Left: CT. Right: PSMA PET, same axial level, 18F-PSMA tracer. Acquired on Siemens Biograph mCT Flow 20. Slice 23 of 421.
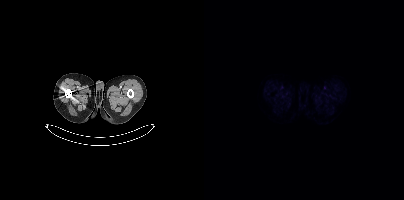
No tumor lesions annotated on this slice.